Technique: Two-panel axial: CT | PSMA PET, [18F]PSMA-1007 tracer. slice position z = -1573 mm.
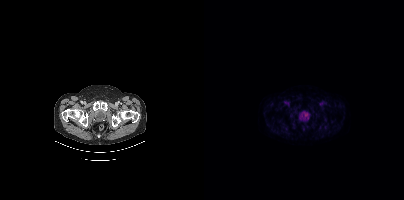
Findings: No PSMA-avid tumor lesions on this slice.